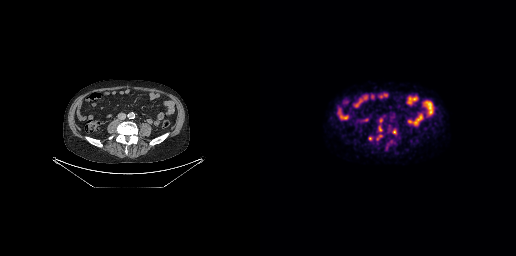
{"modality":"PSMA PET/CT","view":"axial","tracer":"18F-PSMA","image_size":[516,256],"boxes_on":"pet_panel","coord_format":"x0,y0,x1,y1","partial":true,"lesion_bboxes":[[379,127,381,131]],"small_foci_centers":[[394,131],[370,138],[380,120],[380,135]]}